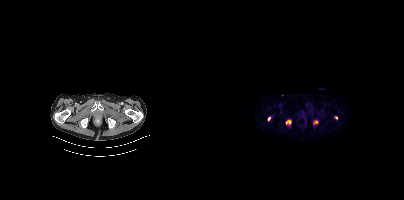
- Left: CT. Right: PSMA PET, same axial level, 18F-PSMA tracer
- slice 90 of 466
- PET matrix 200×200, 4.1 mm in-plane voxel size
Findings: Coordinates are pixels of the whole 404×200 image, on the PET (right) panel. PSMA-avid tumor lesion bounding boxes (x0, y0)-(x1, y1): (286, 120)-(291, 124) | (313, 120)-(318, 124). Small PSMA-avid foci (2 to 4 PET voxels across) near (center x, center y): (269, 118) | (336, 117).